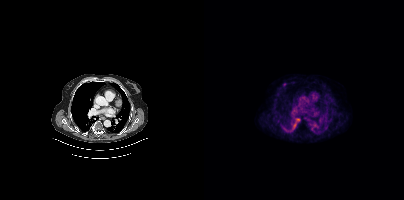
Technique: Paired axial CT (left) and PSMA PET (right), 18F-PSMA tracer. acquired on Siemens Biograph mCT Flow 20. slice 311 of 452. PET matrix 200×200, 4.1 mm in-plane voxel size.
Findings: Coordinates are pixels of the whole 404×200 image, on the PET (right) panel. Small PSMA-avid focus (2 to 4 PET voxels across) near (center x, center y): (284, 84).